Two-panel axial: CT | PSMA PET, 18F-PSMA tracer.
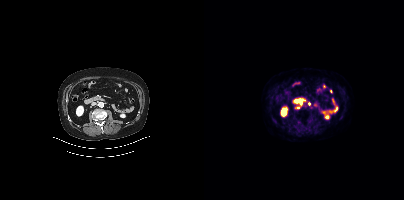
Coordinates are pixels of the whole 404×200 image, on the PET (right) panel. Small PSMA-avid foci (2 to 4 PET voxels across) near (center x, center y): (296, 108) / (300, 102) / (309, 103).